Paired axial CT (left) and PSMA PET (right), [18F]PSMA-1007 tracer. Slice 243 of 421.
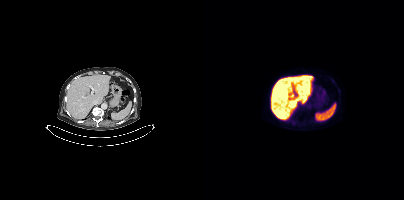
No PSMA-avid tumor lesions on this slice.